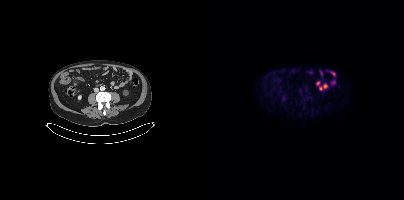
Only PSMA-avid lesion pieces thinner than 2 PET voxels on this slice (not listed).